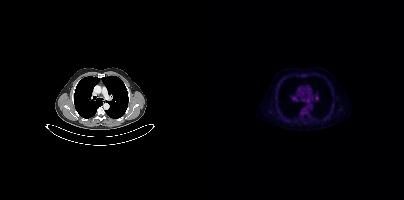
Findings: No PSMA-avid tumor lesions on this slice.
Technique: Paired axial CT (left) and PSMA PET (right), 18F-PSMA tracer. PET matrix 200×200, 4.1 mm in-plane voxel size.